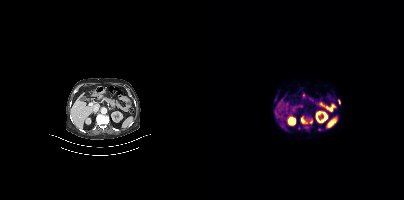
modality: PSMA PET/CT | tracer: 68Ga-PSMA | view: axial | PET matrix: 200×200
Coordinates are pixels of the whole 404×200 image, on the PET (right) panel. PSMA-avid tumor lesion bounding box (x0,y0,x1,y1): [301,116,307,124]. Small PSMA-avid foci (2 to 4 PET voxels across) near (center x, center y): (319, 129); (311, 121); (339, 101); (305, 127); (275, 97).